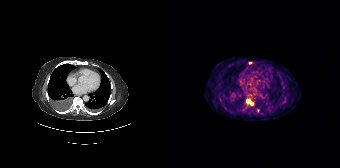
Paired axial CT (left) and PSMA PET (right), 68Ga-PSMA tracer. Acquired on Siemens Biograph 64-4R TruePoint. Slice 104 of 165. Coordinates are pixels of the whole 340×168 image, on the PET (right) panel. PSMA-avid tumor lesion bounding box (x1, y1, x2, y2): x1=247 y1=99 x2=252 y2=104. Small PSMA-avid foci (2 to 4 PET voxels across) near (center x, center y): (250, 62); (257, 110).